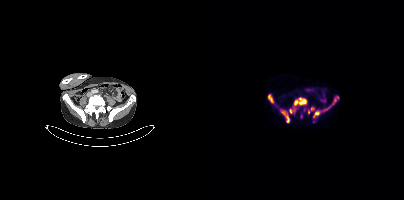
Coordinates are pixels of the whole 404×200 image, on the PET (right) panel. (showing 9 of 12 foci) PSMA-avid tumor lesion bounding boxes (x0,y0,x1,y1): [294,97,306,106] [280,109,289,122] [331,95,339,105] [313,111,319,118] [268,94,274,103] [289,108,295,113]. Small PSMA-avid foci (2 to 4 PET voxels across) near (center x, center y): (312, 108) (308, 111) (313, 121).